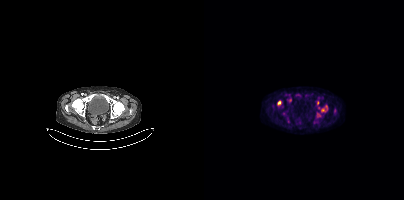
Coordinates are pixels of the whole 404×200 image, on the PET (right) panel. (showing 3 of 4 foci) Small PSMA-avid foci (2 to 4 PET voxels across) near (center x, center y): (279, 102) (322, 110) (317, 102). Two-panel axial: CT | PSMA PET, 18F-PSMA tracer. Acquired on Siemens Biograph mCT Flow 20. Slice 61 of 373.